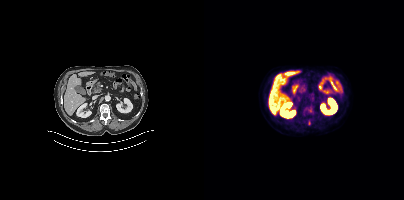
Left: CT. Right: PSMA PET, same axial level, 18F-PSMA tracer. Acquired on Siemens Biograph mCT Flow 20. PET matrix 200×200, 4.1 mm in-plane voxel size. Coordinates are pixels of the whole 404×200 image, on the PET (right) panel. (showing 1 of 2 foci) Small PSMA-avid focus (2 to 4 PET voxels across) near (center x, center y): (310, 110).